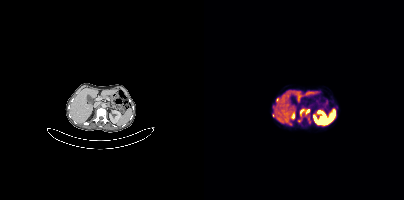
Findings: Coordinates are pixels of the whole 404×200 image, on the PET (right) panel. (showing 2 of 3 foci) PSMA-avid tumor lesion bounding box (x0, y0)-(x1, y1): (298, 109)-(309, 122). Small PSMA-avid focus (2 to 4 PET voxels across) near (center x, center y): (277, 100).
- Left: CT. Right: PSMA PET, same axial level, 68Ga-PSMA tracer